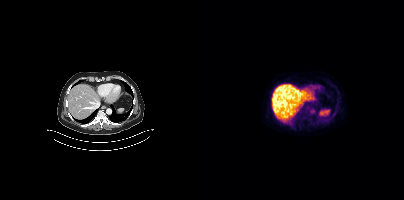
{"modality":"PSMA PET/CT","view":"axial","tracer":"18F-PSMA","image_size":[404,200],"boxes_on":"pet_panel","coord_format":"x0,y0,x1,y1","psma_avid_lesions":false}